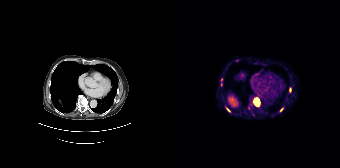
Findings: Coordinates are pixels of the whole 340×168 image, on the PET (right) panel. (showing 6 of 7 foci) PSMA-avid tumor lesion bounding boxes (x1, y1, x2, y2): x1=253 y1=98 x2=259 y2=106 / x1=226 y1=108 x2=230 y2=111. Small PSMA-avid foci (2 to 4 PET voxels across) near (center x, center y): (281, 109) / (290, 89) / (248, 108) / (221, 79).
- Paired axial CT (left) and PSMA PET (right), 68Ga-PSMA tracer
- acquired on Siemens Biograph 64-4R TruePoint
- slice 102 of 165
- PET matrix 168×168, 4.1 mm in-plane voxel size